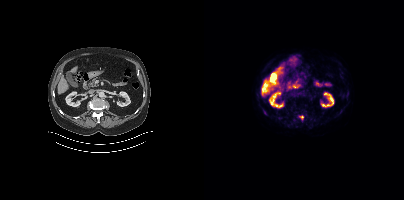
Two-panel axial: CT | PSMA PET, 18F tracer. Acquired on Siemens Biograph mCT Flow 20. Coordinates are pixels of the whole 404×200 image, on the PET (right) panel. Small PSMA-avid focus (2 to 4 PET voxels across) near (center x, center y): (301, 117).